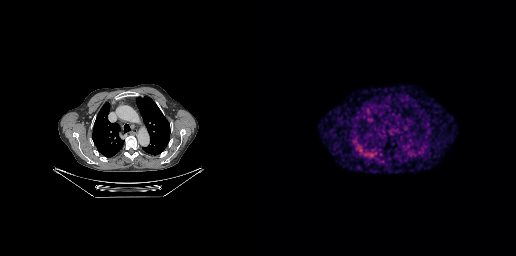
No PSMA-avid tumor lesions on this slice.